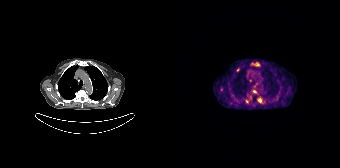
Paired axial CT (left) and PSMA PET (right), 68Ga tracer. Slice 126 of 165. Coordinates are pixels of the whole 340×168 image, on the PET (right) panel. (showing 6 of 8 foci) PSMA-avid tumor lesion bounding boxes (x0,y0,x1,y1): [257,97,261,102]; [246,96,251,102]; [252,91,258,94]. Small PSMA-avid foci (2 to 4 PET voxels across) near (center x, center y): (237, 69); (250, 80); (221, 88).